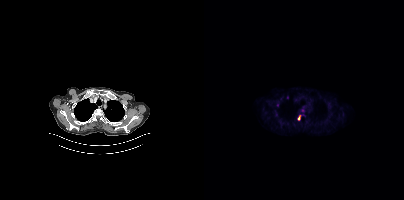
Coordinates are pixels of the whole 404×200 image, on the PET (right) panel. (showing 1 of 2 foci) PSMA-avid tumor lesion bounding box (x1, y1, x2, y2): x1=297 y1=115 x2=301 y2=120.